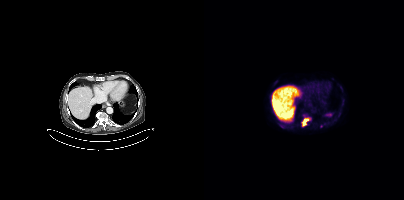
modality: PSMA PET/CT | tracer: 18F | view: axial | PET matrix: 200×200
Coordinates are pixels of the whole 404×200 image, on the PET (right) panel. PSMA-avid tumor lesion bounding box (x1, y1, x2, y2): x1=303 y1=118 x2=310 y2=125. Small PSMA-avid foci (2 to 4 PET voxels across) near (center x, center y): (281, 125) | (305, 115) | (321, 126) | (332, 78) | (343, 99).